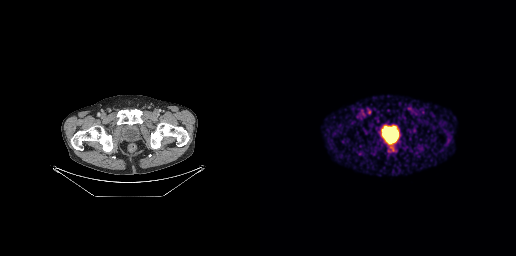
Two-panel axial: CT | PSMA PET, 68Ga tracer. PET matrix 256×256, 2.7 mm in-plane voxel size. Coordinates are pixels of the whole 516×256 image, on the PET (right) panel. Small PSMA-avid focus (2 to 4 PET voxels across) near (center x, center y): (390, 135).